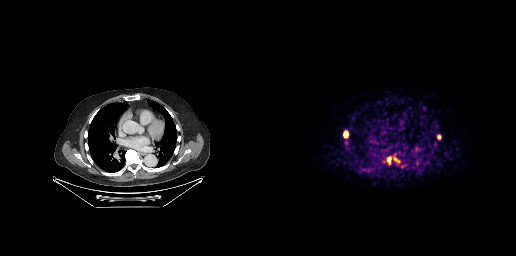
Coordinates are pixels of the whole 516×256 image, on the PET (right) panel. (showing 4 of 5 foci) PSMA-avid tumor lesion bounding boxes (x0, y0)-(x1, y1): (344, 131)-(347, 137) / (387, 157)-(391, 163). Small PSMA-avid foci (2 to 4 PET voxels across) near (center x, center y): (439, 136) / (395, 159).